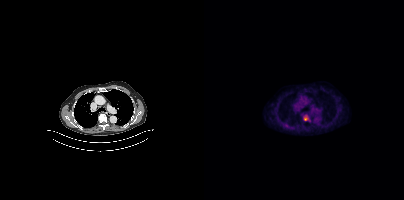
Technique: Paired axial CT (left) and PSMA PET (right), 18F-PSMA tracer. slice 305 of 423. PET matrix 200×200, 4.1 mm in-plane voxel size.
Findings: Coordinates are pixels of the whole 404×200 image, on the PET (right) panel. PSMA-avid tumor lesion bounding box (x1, y1, x2, y2): x1=304 y1=115 x2=308 y2=120.